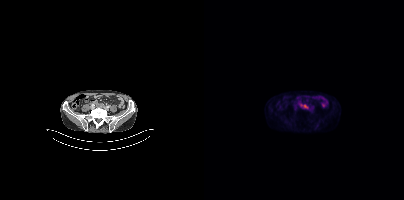
{"modality":"PSMA PET/CT","view":"axial","tracer":"18F","image_size":[404,200],"boxes_on":"pet_panel","coord_format":"x0,y0,x1,y1","lesion_bboxes":[[300,104,308,108]]}